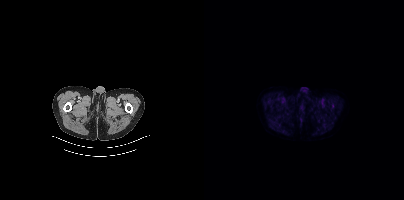
No tumor lesions annotated on this slice.